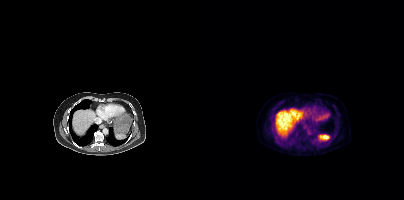
Technique: Paired axial CT (left) and PSMA PET (right), [18F]PSMA-1007 tracer. acquired on Siemens Biograph mCT Flow 20. PET matrix 200×200, 4.1 mm in-plane voxel size.
Findings: No tumor lesions annotated on this slice.